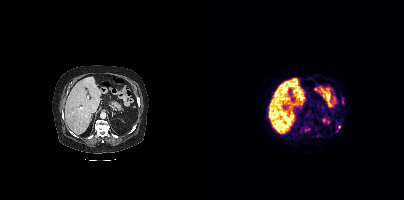
modality: PSMA PET/CT | tracer: [68Ga]Ga-PSMA-11 | view: axial | PET matrix: 200×200
Coordinates are pixels of the whole 404×200 image, on the PET (right) panel. (showing 2 of 5 foci) Small PSMA-avid foci (2 to 4 PET voxels across) near (center x, center y): (339, 127); (342, 102).